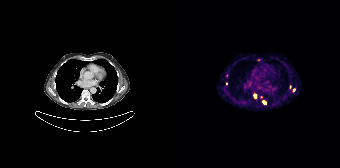
Paired axial CT (left) and PSMA PET (right), 68Ga tracer. Coordinates are pixels of the whole 340×168 image, on the PET (right) panel. (showing 4 of 7 foci) Small PSMA-avid foci (2 to 4 PET voxels across) near (center x, center y): (255, 95) / (264, 101) / (294, 90) / (226, 83).